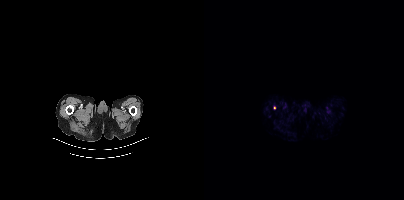
modality: PSMA PET/CT | tracer: [68Ga]Ga-PSMA-11 | view: axial | PET matrix: 200×200
Coordinates are pixels of the whole 404×200 image, on the PET (right) panel. Small PSMA-avid focus (2 to 4 PET voxels across) near (center x, center y): (274, 107).